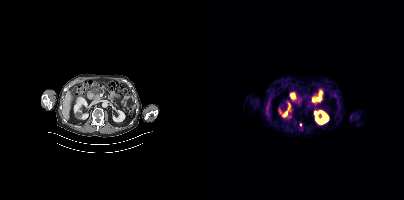
Coordinates are pixels of the whole 404×200 image, on the PET (right) panel. Small PSMA-avid focus (2 to 4 PET voxels across) near (center x, center y): (300, 124). Left: CT. Right: PSMA PET, same axial level, [18F]PSMA-1007 tracer. Slice 202 of 427.